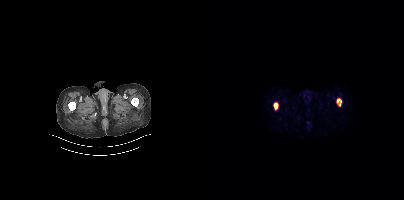
- Two-panel axial: CT | PSMA PET, [68Ga]Ga-PSMA-11 tracer
- acquired on Siemens Biograph mCT Flow 20
- slice position z = 320 mm
- PET matrix 200×200, 4.1 mm in-plane voxel size
Findings: Negative for PSMA-avid disease on this slice.